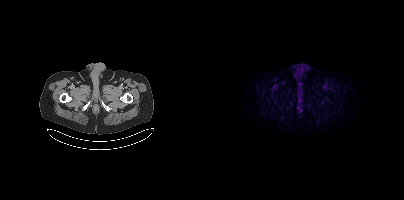
- Paired axial CT (left) and PSMA PET (right), 18F tracer
Findings: This slice has no annotated PSMA-avid lesion.